modality: PSMA PET/CT | tracer: 18F | view: axial | PET matrix: 200×200
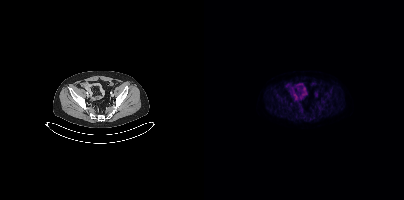
This slice has no annotated PSMA-avid lesion.